Left: CT. Right: PSMA PET, same axial level, [18F]PSMA-1007 tracer. Acquired on Siemens Biograph mCT Flow 20. PET matrix 200×200, 4.1 mm in-plane voxel size.
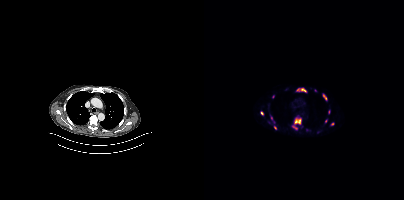
Coordinates are pixels of the whole 404×200 image, on the PET (right) panel. PSMA-avid tumor lesion bounding boxes (partial; 3 more foci not listed):
| # | x0 | y0 | x1 | y1 |
|---|---|---|---|---|
| 1 | 292 | 117 | 301 | 129 |
| 2 | 297 | 88 | 306 | 91 |
| 3 | 323 | 94 | 327 | 100 |
Small PSMA-avid foci (2 to 4 PET voxels across) near (center x, center y): (262, 112); (332, 124); (325, 121); (275, 128); (271, 117).